Technique: Paired axial CT (left) and PSMA PET (right), 18F-PSMA tracer. acquired on Siemens Biograph 64-4R TruePoint.
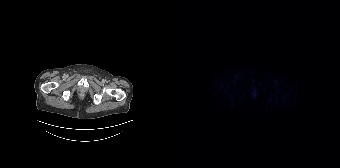
Findings: No tumor lesions annotated on this slice.